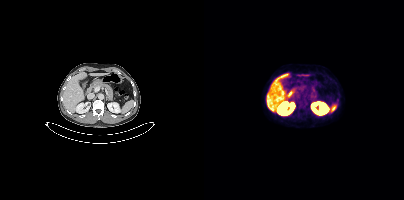
Paired axial CT (left) and PSMA PET (right), [18F]PSMA-1007 tracer. Acquired on Siemens Biograph mCT Flow 20. Slice position z = -1337 mm. PET matrix 200×200, 4.1 mm in-plane voxel size. Coordinates are pixels of the whole 404×200 image, on the PET (right) panel. Small PSMA-avid focus (2 to 4 PET voxels across) near (center x, center y): (337, 100).